- Paired axial CT (left) and PSMA PET (right), [68Ga]Ga-PSMA-11 tracer
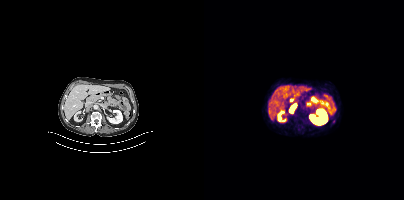
Findings: Coordinates are pixels of the whole 404×200 image, on the PET (right) panel. PSMA-avid tumor lesion bounding box (x0, y0)-(x1, y1): (290, 104)-(296, 112).